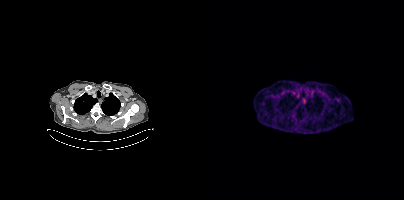
Left: CT. Right: PSMA PET, same axial level, [68Ga]Ga-PSMA-11 tracer. Slice position z = -339 mm. PET matrix 200×200, 4.1 mm in-plane voxel size. This slice has no annotated PSMA-avid lesion.